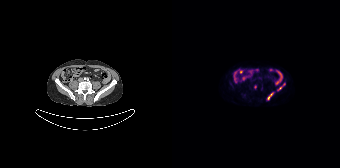
{"modality":"PSMA PET/CT","view":"axial","tracer":"18F","image_size":[340,168],"boxes_on":"pet_panel","coord_format":"x0,y0,x1,y1","lesion_bboxes":[[277,83,285,90],[268,92,273,99]],"small_foci_centers":[[255,87]]}